modality: PSMA PET/CT | tracer: 18F-PSMA | view: axial
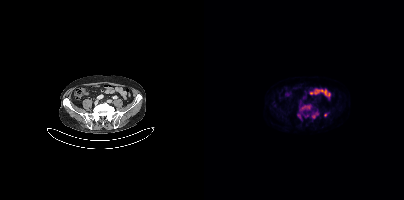
Coordinates are pixels of the whole 404×200 image, on the PET (right) panel. (showing 3 of 5 foci) PSMA-avid tumor lesion bounding boxes (x0, y0)-(x1, y1): (302, 105)-(310, 109) | (312, 113)-(317, 118). Small PSMA-avid focus (2 to 4 PET voxels across) near (center x, center y): (325, 114).